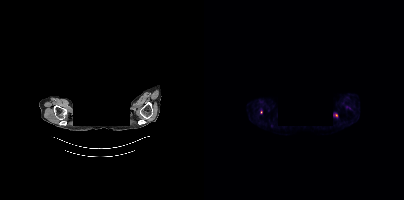
Findings: Coordinates are pixels of the whole 404×200 image, on the PET (right) panel. PSMA-avid tumor lesion bounding box (x0,y0,x1,y1): [260,109,262,113]. Small PSMA-avid focus (2 to 4 PET voxels across) near (center x, center y): (336, 115).
- Left: CT. Right: PSMA PET, same axial level, 18F-PSMA tracer
- slice 410 of 466
- the face region was removed for patient privacy by blanking a rectangle over the head